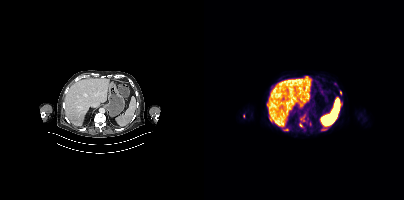
{"modality":"PSMA PET/CT","view":"axial","tracer":"[18F]PSMA-1007","image_size":[404,200],"boxes_on":"pet_panel","coord_format":"x0,y0,x1,y1","partial":true,"lesion_bboxes":[[282,127,288,130],[322,127,327,130],[267,104,268,109]],"small_foci_centers":[[300,125],[340,92],[243,116]]}